- Left: CT. Right: PSMA PET, same axial level, [68Ga]Ga-PSMA-11 tracer
- slice 11 of 165
- PET matrix 168×168, 4.1 mm in-plane voxel size
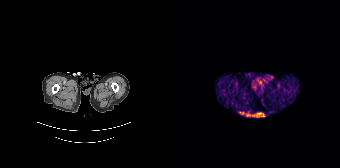
Findings: Negative for PSMA-avid disease on this slice.